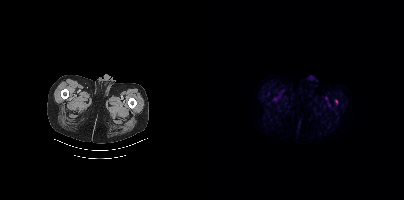
Coordinates are pixels of the whole 404×200 image, on the PET (right) panel. Small PSMA-avid focus (2 to 4 PET voxels across) near (center x, center y): (336, 101).